- Two-panel axial: CT | PSMA PET, 68Ga tracer
- slice position z = -964 mm
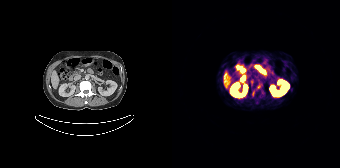
Findings: Coordinates are pixels of the whole 340×168 image, on the PET (right) panel. (showing 1 of 2 foci) Small PSMA-avid focus (2 to 4 PET voxels across) near (center x, center y): (258, 86).